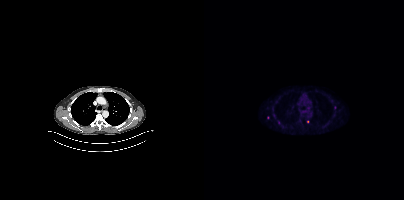
- Left: CT. Right: PSMA PET, same axial level, 18F-PSMA tracer
- slice position z = -416 mm
Findings: Coordinates are pixels of the whole 404×200 image, on the PET (right) panel. Small PSMA-avid foci (2 to 4 PET voxels across) near (center x, center y): (268, 117); (335, 107); (307, 121).